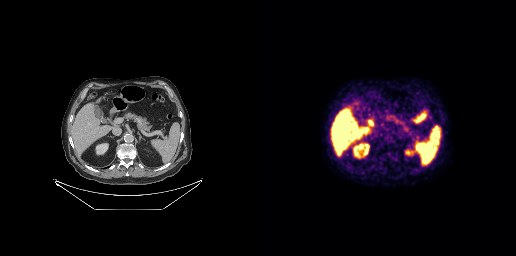
This slice has no annotated PSMA-avid lesion. Paired axial CT (left) and PSMA PET (right), 18F tracer. Acquired on GE Discovery 690.